Technique: Two-panel axial: CT | PSMA PET, 18F tracer. acquired on Siemens Biograph mCT Flow 20. PET matrix 200×200, 4.1 mm in-plane voxel size.
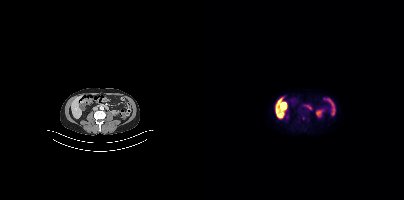
Findings: This slice has no annotated PSMA-avid lesion.